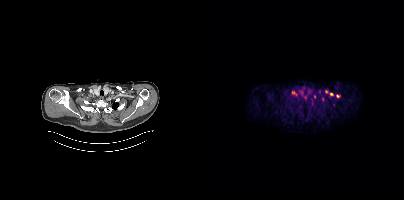
modality: PSMA PET/CT | tracer: 68Ga-PSMA | view: axial
Coordinates are pixels of the whole 404×200 image, on the PET (right) panel. (showing 6 of 7 foci) Small PSMA-avid foci (2 to 4 PET voxels across) near (center x, center y): (293, 92) | (322, 98) | (319, 91) | (314, 96) | (331, 93) | (337, 95).